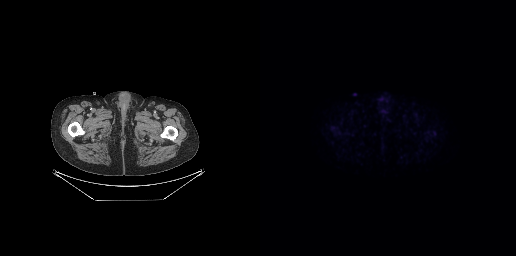
No PSMA-avid tumor lesions on this slice.